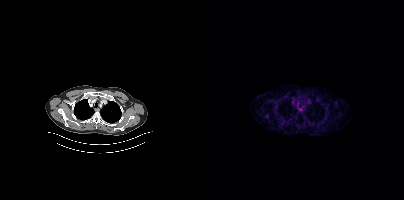
- Paired axial CT (left) and PSMA PET (right), [68Ga]Ga-PSMA-11 tracer
- acquired on Siemens Biograph mCT Flow 20
- PET matrix 200×200, 4.1 mm in-plane voxel size
Findings: No tumor lesions annotated on this slice.